modality: PSMA PET/CT | tracer: 18F-PSMA | view: axial | PET matrix: 200×200
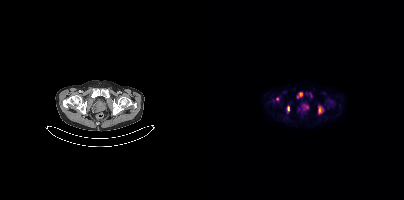
Coordinates are pixels of the whole 404×200 image, on the PET (right) panel. (showing 4 of 5 foci) PSMA-avid tumor lesion bounding boxes (x0,y0,x1,y1): [318,106,323,113]; [297,92,302,98]; [287,106,289,112]. Small PSMA-avid focus (2 to 4 PET voxels across) near (center x, center y): (277, 99).